modality: PSMA PET/CT | tracer: [18F]PSMA-1007 | view: axial | PET matrix: 200×200
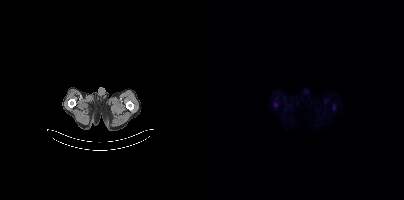
No PSMA-avid tumor lesions on this slice.